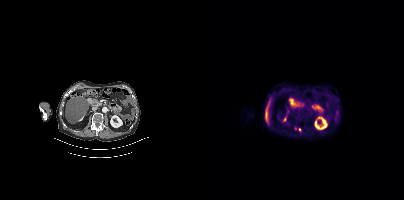
Coordinates are pixels of the whole 404×200 image, on the PET (right) panel. Small PSMA-avid foci (2 to 4 PET voxels across) near (center x, center y): (299, 129); (295, 128).
modality: PSMA PET/CT | tracer: 18F-PSMA | view: axial